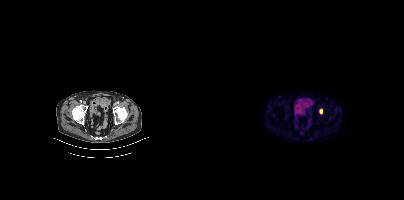
Coordinates are pixels of the whole 404×200 image, on the PET (right) panel. PSMA-avid tumor lesion bounding box (x1, y1, x2, y2): x1=320 y1=109 x2=322 y2=113.